Paired axial CT (left) and PSMA PET (right), 18F-PSMA tracer. Slice position z = -341 mm.
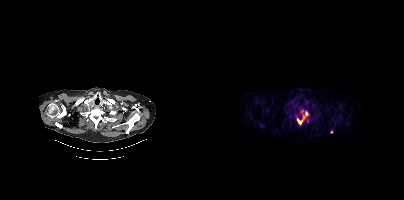
Coordinates are pixels of the whole 404×200 image, on the PET (right) panel. PSMA-avid tumor lesion bounding boxes (partial; 1 more focus not listed):
| # | x0 | y0 | x1 | y1 |
|---|---|---|---|---|
| 1 | 297 | 111 | 308 | 124 |
Small PSMA-avid focus (2 to 4 PET voxels across) near (center x, center y): (330, 131).